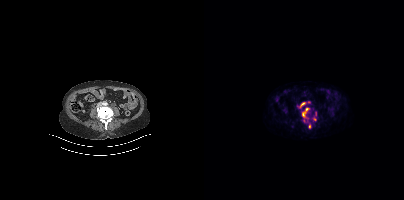
{"modality":"PSMA PET/CT","view":"axial","tracer":"[68Ga]Ga-PSMA-11","image_size":[404,200],"boxes_on":"pet_panel","coord_format":"x0,y0,x1,y1","partial":true,"lesion_bboxes":[[302,108,308,118],[308,124,311,128]],"small_foci_centers":[[309,120],[299,106],[315,119]]}